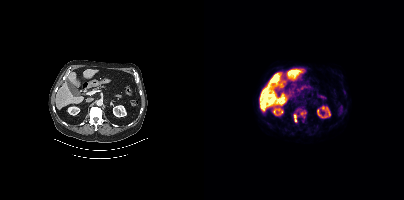
modality: PSMA PET/CT | tracer: [18F]PSMA-1007 | view: axial
Coordinates are pixels of the whole 404×200 image, on the PET (right) panel. (showing 2 of 3 foci) PSMA-avid tumor lesion bounding boxes (x0,y0,x1,y1): [293,114,297,122], [300,111,305,115].